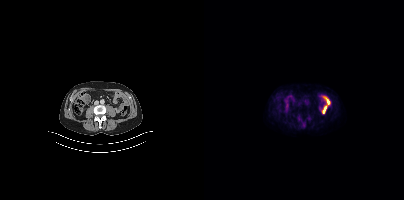
No tumor lesions annotated on this slice. Paired axial CT (left) and PSMA PET (right), 18F-PSMA tracer. Slice 151 of 413.